- Paired axial CT (left) and PSMA PET (right), 18F tracer
- slice 226 of 413
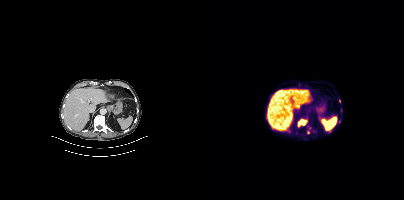
Findings: Coordinates are pixels of the whole 404×200 image, on the PET (right) panel. (showing 2 of 5 foci) PSMA-avid tumor lesion bounding box (x0, y0)-(x1, y1): (298, 119)-(306, 126). Small PSMA-avid focus (2 to 4 PET voxels across) near (center x, center y): (308, 132).